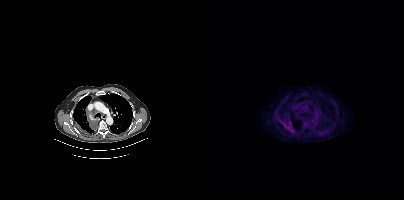
{"modality":"PSMA PET/CT","view":"axial","tracer":"18F-PSMA","image_size":[404,200],"boxes_on":"pet_panel","coord_format":"x0,y0,x1,y1","lesion_bboxes":[[287,125,293,131],[280,120,285,124]]}